Two-panel axial: CT | PSMA PET, 68Ga-PSMA tracer. Slice 83 of 429.
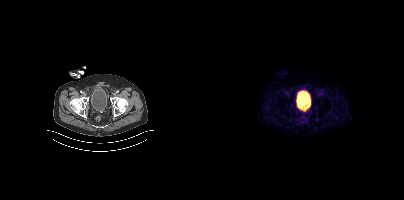
No PSMA-avid tumor lesions on this slice.